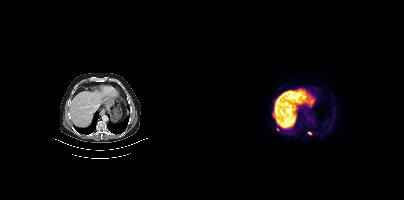
{"modality":"PSMA PET/CT","view":"axial","tracer":"18F-PSMA","image_size":[404,200],"boxes_on":"pet_panel","coord_format":"x0,y0,x1,y1","lesion_bboxes":[[272,113,275,118]],"small_foci_centers":[[309,133],[278,129]]}